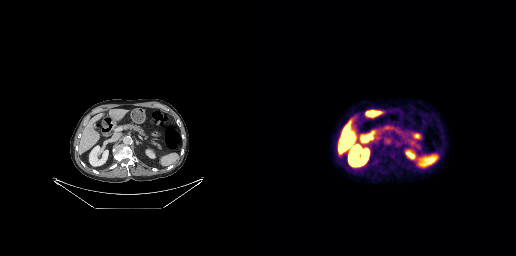
No tumor lesions annotated on this slice.